Paired axial CT (left) and PSMA PET (right), 18F tracer. Any black rectangle over the head is a privacy mask, not anatomy.
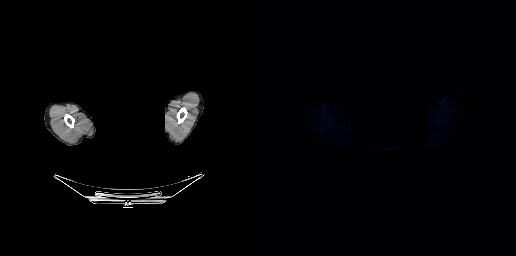
No tumor lesions annotated on this slice.